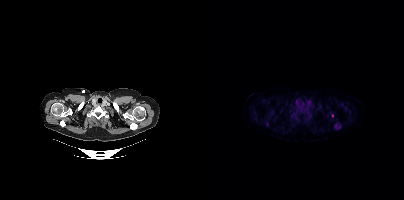
Technique: Two-panel axial: CT | PSMA PET, 18F tracer. acquired on Siemens Biograph mCT Flow 20. slice position z = -765 mm. PET matrix 200×200, 4.1 mm in-plane voxel size.
Findings: Coordinates are pixels of the whole 404×200 image, on the PET (right) panel. PSMA-avid tumor lesion bounding boxes (x1, y1, x2, y2): x1=334 y1=124 x2=340 y2=129 | x1=307 y1=112 x2=311 y2=117. Small PSMA-avid foci (2 to 4 PET voxels across) near (center x, center y): (293, 114) | (267, 124) | (332, 115) | (345, 108).